Technique: Two-panel axial: CT | PSMA PET, [18F]PSMA-1007 tracer. slice position z = 1344 mm. PET matrix 200×200, 4.1 mm in-plane voxel size.
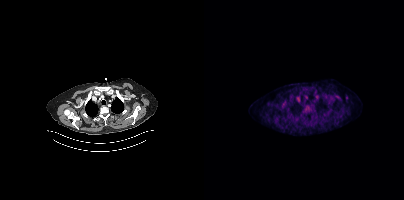
Findings: This slice has no annotated PSMA-avid lesion.